- Paired axial CT (left) and PSMA PET (right), [18F]PSMA-1007 tracer
- acquired on Siemens Biograph mCT Flow 20
- slice 107 of 395
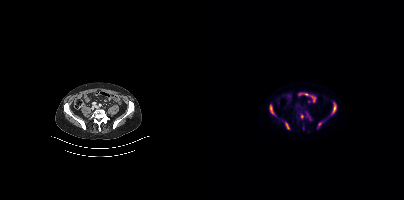
Findings: Coordinates are pixels of the whole 404×200 image, on the PET (right) panel. PSMA-avid tumor lesion bounding boxes (x0,y0,x1,y1): [332,103,336,113] [269,105,274,114] [305,114,311,120] [285,122,289,129] [317,122,322,127]. Small PSMA-avid focus (2 to 4 PET voxels across) near (center x, center y): (302, 116).